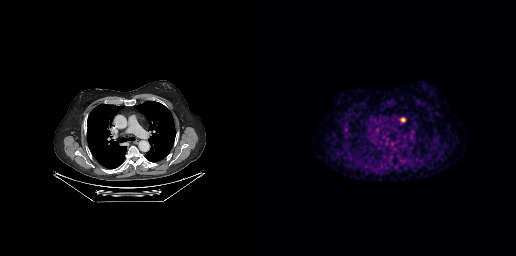
Left: CT. Right: PSMA PET, same axial level, 18F-PSMA tracer. PET matrix 256×256, 2.7 mm in-plane voxel size. Coordinates are pixels of the whole 516×256 image, on the PET (right) panel. Small PSMA-avid focus (2 to 4 PET voxels across) near (center x, center y): (403, 119).